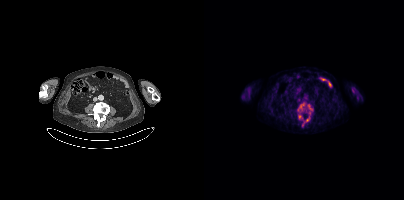
Paired axial CT (left) and PSMA PET (right), 18F tracer. Slice position z = -90 mm. PET matrix 200×200, 4.1 mm in-plane voxel size.
Coordinates are pixels of the whole 404×200 image, on the PET (right) panel. PSMA-avid tumor lesion bounding boxes:
| # | x0 | y0 | x1 | y1 |
|---|---|---|---|---|
| 1 | 297 | 102 | 305 | 112 |
| 2 | 307 | 104 | 312 | 114 |
| 3 | 302 | 116 | 310 | 126 |
| 4 | 298 | 115 | 302 | 119 |